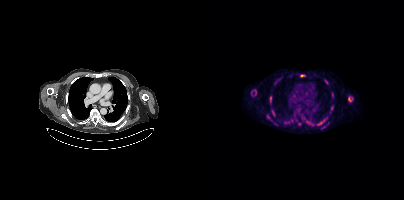
- Paired axial CT (left) and PSMA PET (right), 18F tracer
- slice position z = 168 mm
- PET matrix 200×200, 4.1 mm in-plane voxel size
Findings: Coordinates are pixels of the whole 404×200 image, on the PET (right) panel. (showing 5 of 7 foci) PSMA-avid tumor lesion bounding boxes (x0,y0,x1,y1): [269,96,271,101]; [322,118,327,122]; [272,110,274,114]; [300,75,304,76]. Small PSMA-avid focus (2 to 4 PET voxels across) near (center x, center y): (268, 116).